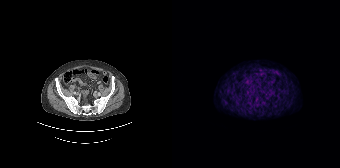
No tumor lesions annotated on this slice. Paired axial CT (left) and PSMA PET (right), 68Ga tracer. PET matrix 168×168, 4.1 mm in-plane voxel size.